modality: PSMA PET/CT | tracer: 68Ga | view: axial
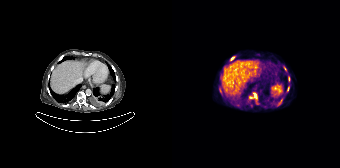
Coordinates are pixels of the whole 340×168 image, on the PET (right) panel. PSMA-avid tumor lesion bounding boxes (x0,y0,x1,y1): [249,92,258,104], [230,57,234,60], [287,86,289,91]. Small PSMA-avid foci (2 to 4 PET voxels across) near (center x, center y): (280, 101), (285, 68), (288, 78), (219, 89), (223, 68).